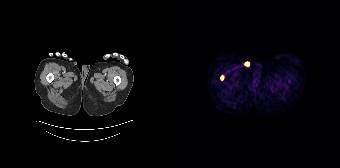
Coordinates are pixels of the whole 340×168 image, on the PET (right) panel. Small PSMA-avid focus (2 to 4 PET voxels across) near (center x, center y): (222, 77).
modality: PSMA PET/CT | tracer: [68Ga]Ga-PSMA-11 | view: axial | PET matrix: 168×168